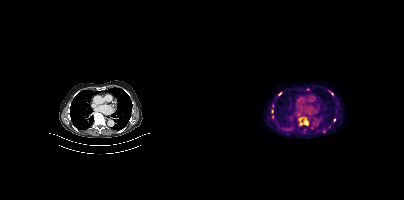
Coordinates are pixels of the whole 404×200 image, on the PET (right) panel. (showing 6 of 7 foci) PSMA-avid tumor lesion bounding box (x0, y0)-(x1, y1): (299, 117)-(308, 125). Small PSMA-avid foci (2 to 4 PET voxels across) near (center x, center y): (279, 93); (272, 111); (334, 120); (332, 93); (272, 116).